- Two-panel axial: CT | PSMA PET, [18F]PSMA-1007 tracer
- acquired on GE Discovery 690
- slice position z = -851 mm
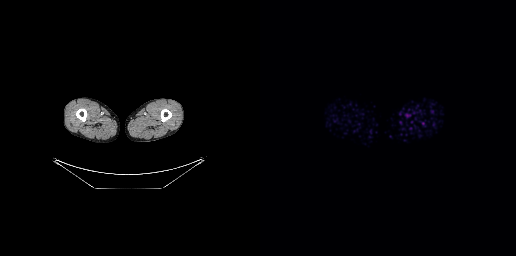
Findings: No PSMA-avid tumor lesions on this slice.